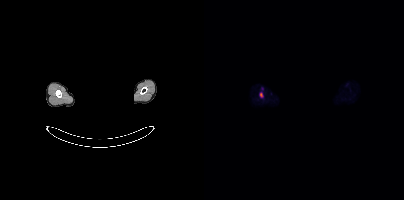
Facial anatomy redacted by setting a rectangular region of the head to black.
Coordinates are pixels of the whole 404×200 image, on the PET (right) panel. (showing 1 of 2 foci) PSMA-avid tumor lesion bounding box (x0,y0,x1,y1): [259,92,263,97].